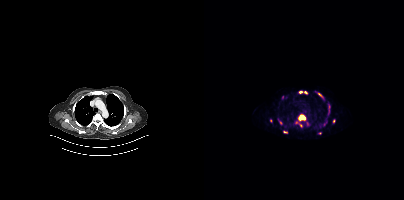
{"modality":"PSMA PET/CT","view":"axial","tracer":"[68Ga]Ga-PSMA-11","image_size":[404,200],"boxes_on":"pet_panel","coord_format":"x0,y0,x1,y1","partial":true,"lesion_bboxes":[[298,115,305,120],[305,120,309,124],[318,93,322,97],[328,107,330,111]],"small_foci_centers":[[280,122],[334,120],[300,92],[325,123],[285,131],[301,125],[305,92],[296,122]]}